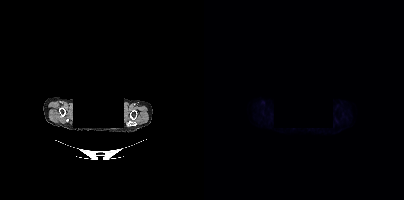
Any black rectangle over the head is a privacy mask, not anatomy.
No PSMA-avid tumor lesions on this slice.